- Two-panel axial: CT | PSMA PET, 18F-PSMA tracer
- slice position z = -1208 mm
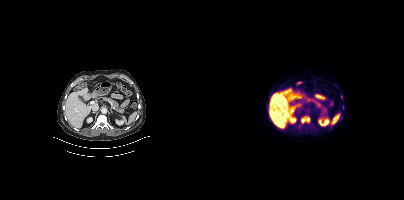
Findings: Coordinates are pixels of the whole 404×200 image, on the PET (right) panel. (showing 3 of 4 foci) PSMA-avid tumor lesion bounding boxes (x1, y1, x2, y2): x1=301 y1=116 x2=310 y2=124 | x1=342 y1=105 x2=344 y2=109. Small PSMA-avid focus (2 to 4 PET voxels across) near (center x, center y): (341, 96).